- Left: CT. Right: PSMA PET, same axial level, 18F-PSMA tracer
- acquired on Siemens Biograph mCT Flow 20
- PET matrix 200×200, 4.1 mm in-plane voxel size
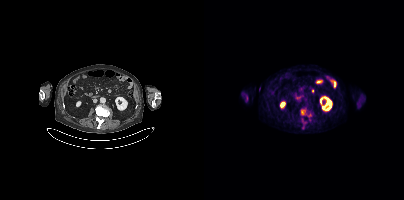
Findings: Coordinates are pixels of the whole 404×200 image, on the PET (right) panel. (showing 1 of 5 foci) PSMA-avid tumor lesion bounding box (x0,y0,x1,y1): [301,108,311,117].